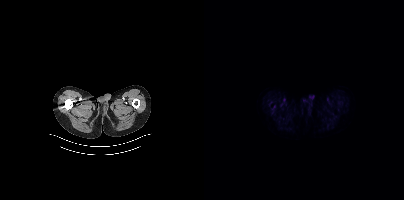
Left: CT. Right: PSMA PET, same axial level, 18F-PSMA tracer. No tumor lesions annotated on this slice.